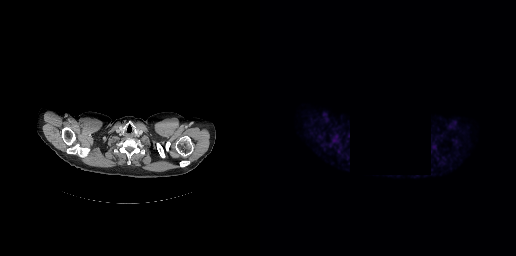
Negative for PSMA-avid disease on this slice. A black rectangle in this scan is a privacy mask, not anatomy. Paired axial CT (left) and PSMA PET (right), 18F-PSMA tracer. PET matrix 256×256, 2.7 mm in-plane voxel size.